Paired axial CT (left) and PSMA PET (right), [18F]PSMA-1007 tracer. Acquired on Siemens Biograph mCT Flow 20.
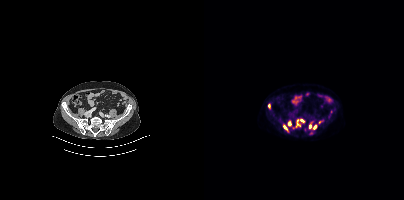
Coordinates are pixels of the whole 404×200 image, on the PET (right) panel. (showing 9 of 10 foci) PSMA-avid tumor lesion bounding boxes (x0,y0,x1,y1): [288,121,291,125]; [313,125,316,129]; [283,125,287,130]; [309,124,311,128]; [268,104,270,109]; [300,119,304,122]. Small PSMA-avid foci (2 to 4 PET voxels across) near (center x, center y): (297, 120); (319, 122); (297, 123).